modality: PSMA PET/CT | tracer: 18F-PSMA | view: axial | PET matrix: 200×200
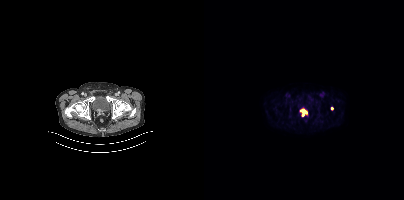
Coordinates are pixels of the whole 404×200 image, on the PET (right) panel. (showing 2 of 3 foci) PSMA-avid tumor lesion bounding box (x0, y0)-(x1, y1): (304, 111)-(307, 115). Small PSMA-avid focus (2 to 4 PET voxels across) near (center x, center y): (302, 110).